- Two-panel axial: CT | PSMA PET, [18F]PSMA-1007 tracer
- acquired on Siemens Biograph mCT Flow 20
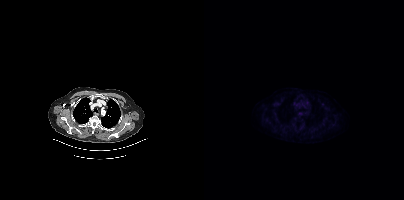
Findings: This slice has no annotated PSMA-avid lesion.